Left: CT. Right: PSMA PET, same axial level, 68Ga tracer. Acquired on Siemens Biograph 64-4R TruePoint.
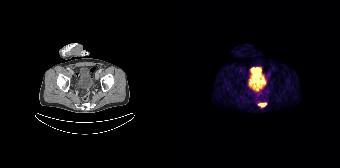
Coordinates are pixels of the whole 340×168 image, on the PET (right) panel. PSMA-avid tumor lesion bounding boxes:
| # | x0 | y0 | x1 | y1 |
|---|---|---|---|---|
| 1 | 258 | 102 | 266 | 107 |